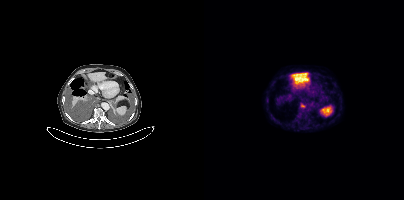
Paired axial CT (left) and PSMA PET (right), [18F]PSMA-1007 tracer. Coordinates are pixels of the whole 404×200 image, on the PET (right) panel. PSMA-avid tumor lesion bounding box (x0, y0)-(x1, y1): (301, 104)-(305, 107).